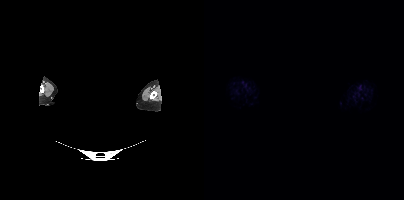
The head region is masked for de-identification.
This slice has no annotated PSMA-avid lesion.